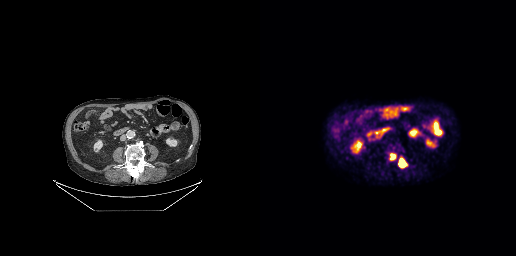
Coordinates are pixels of the whole 516×256 image, on the PET (right) panel. PSMA-avid tumor lesion bounding boxes (x1, y1, x2, y2): x1=399 y1=158 x2=406 y2=167 | x1=390 y1=153 x2=396 y2=160.
modality: PSMA PET/CT | tracer: 18F | view: axial